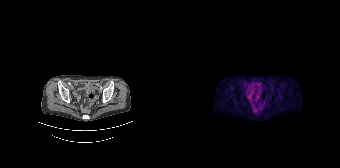
Only PSMA-avid lesion pieces thinner than 2 PET voxels on this slice (not listed). Two-panel axial: CT | PSMA PET, 68Ga tracer. Acquired on Siemens Biograph 64-4R TruePoint. Slice position z = -1322 mm.